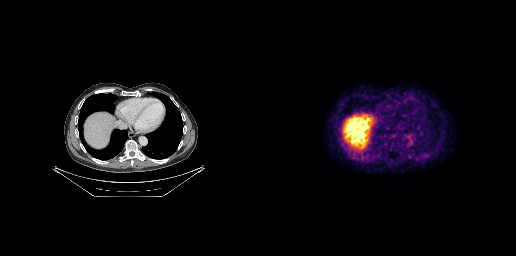
Two-panel axial: CT | PSMA PET, 68Ga-PSMA tracer. Acquired on GE Discovery 690. Slice 173 of 263. No PSMA-avid tumor lesions on this slice.